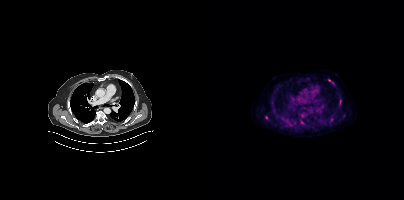
Coordinates are pixels of the whole 404×200 image, on the PET (right) panel. (showing 7 of 8 foci) PSMA-avid tumor lesion bounding boxes (x1, y1, x2, y2): x1=329 y1=118 x2=333 y2=122; x1=339 y1=99 x2=341 y2=105; x1=301 y1=114 x2=305 y2=117. Small PSMA-avid foci (2 to 4 PET voxels across) near (center x, center y): (302, 122); (329, 80); (266, 117); (344, 116).